modality: PSMA PET/CT | tracer: [18F]PSMA-1007 | view: axial
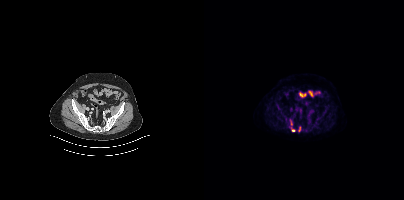
Coordinates are pixels of the whole 404×200 image, on the PET (right) panel. (showing 1 of 2 foci) Small PSMA-avid focus (2 to 4 PET voxels across) near (center x, center y): (293, 130).